Paired axial CT (left) and PSMA PET (right), [18F]PSMA-1007 tracer. Acquired on Siemens Biograph mCT Flow 20.
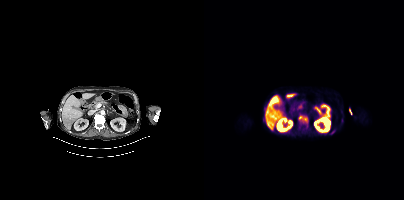
Coordinates are pixels of the whole 404×200 image, on the PET (right) panel. (showing 2 of 3 foci) PSMA-avid tumor lesion bounding box (x1, y1, x2, y2): x1=298 y1=114 x2=308 y2=124. Small PSMA-avid focus (2 to 4 PET voxels across) near (center x, center y): (332, 132).